Technique: Paired axial CT (left) and PSMA PET (right), 18F-PSMA tracer. slice position z = -688 mm. PET matrix 200×200, 4.1 mm in-plane voxel size.
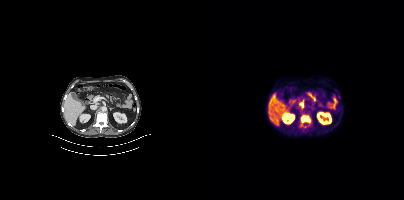
Findings: Coordinates are pixels of the whole 404×200 image, on the PET (right) panel. PSMA-avid tumor lesion bounding box (x0,y0,x1,y1): [299,114,311,127].